modality: PSMA PET/CT | tracer: [18F]PSMA-1007 | view: axial | PET matrix: 168×168
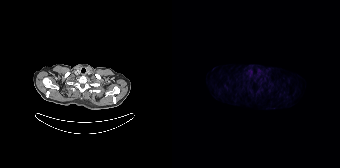
No tumor lesions annotated on this slice.